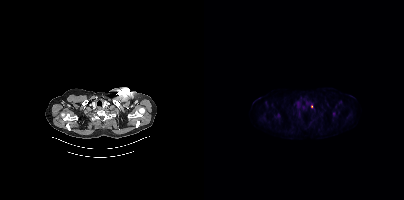
{"modality":"PSMA PET/CT","view":"axial","tracer":"18F-PSMA","image_size":[404,200],"boxes_on":"pet_panel","coord_format":"x0,y0,x1,y1","partial":true,"lesion_bboxes":[]}